modality: PSMA PET/CT | tracer: 18F | view: axial | PET matrix: 200×200
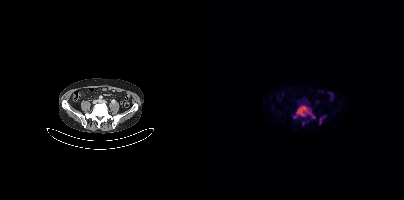
Coordinates are pixels of the whole 404×200 image, on the PET (right) panel. (showing 2 of 3 foci) PSMA-avid tumor lesion bounding boxes (x1, y1, x2, y2): x1=293 y1=105 x2=315 y2=118 | x1=319 y1=116 x2=324 y2=124.